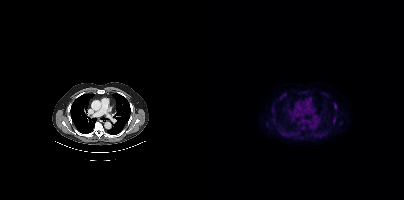
This slice has no annotated PSMA-avid lesion. Paired axial CT (left) and PSMA PET (right), [18F]PSMA-1007 tracer. Acquired on Siemens Biograph mCT Flow 20. Slice 299 of 417. PET matrix 200×200, 4.1 mm in-plane voxel size.